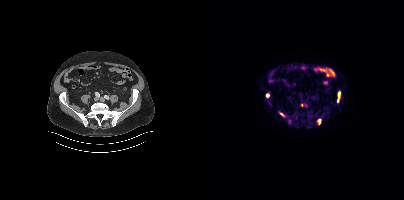
{"modality":"PSMA PET/CT","view":"axial","tracer":"[18F]PSMA-1007","image_size":[404,200],"boxes_on":"pet_panel","coord_format":"x0,y0,x1,y1","lesion_bboxes":[[338,91,340,97],[317,119,320,123],[280,113,284,116]],"small_foci_centers":[[267,95],[337,100]]}